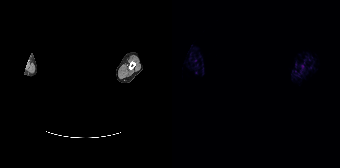
Technique: Left: CT. Right: PSMA PET, same axial level, 18F tracer. acquired on Siemens Biograph 64-4R TruePoint. slice 191 of 195. PET matrix 168×168, 4.1 mm in-plane voxel size.
Note: A rectangle over the head was blacked out to remove identifiable facial features.
Findings: This slice has no annotated PSMA-avid lesion.